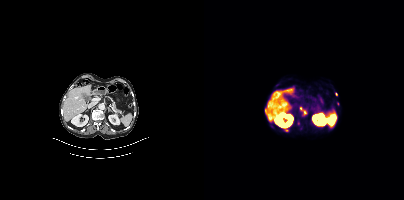
Technique: Left: CT. Right: PSMA PET, same axial level, 68Ga tracer. PET matrix 200×200, 4.1 mm in-plane voxel size.
Findings: Coordinates are pixels of the whole 404×200 image, on the PET (right) panel. PSMA-avid tumor lesion bounding boxes (x1, y1, x2, y2): x1=300 y1=107 x2=307 y2=114; x1=297 y1=121 x2=299 y2=125. Small PSMA-avid foci (2 to 4 PET voxels across) near (center x, center y): (286, 130); (265, 109); (336, 94); (337, 103); (333, 125).